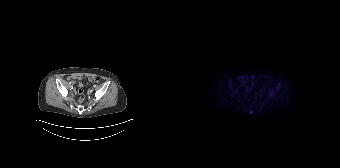
Only PSMA-avid lesion pieces thinner than 2 PET voxels on this slice (not listed).
modality: PSMA PET/CT | tracer: 18F | view: axial | PET matrix: 168×168